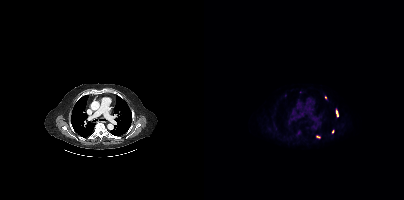
- Two-panel axial: CT | PSMA PET, 18F-PSMA tracer
- PET matrix 200×200, 4.1 mm in-plane voxel size
Findings: Coordinates are pixels of the whole 404×200 image, on the PET (right) panel. PSMA-avid tumor lesion bounding boxes (x0, y0)-(x1, y1): (336, 110)-(338, 116) | (316, 135)-(320, 138). Small PSMA-avid focus (2 to 4 PET voxels across) near (center x, center y): (332, 131).